- Left: CT. Right: PSMA PET, same axial level, 18F tracer
- acquired on Siemens Biograph mCT Flow 20
- PET matrix 200×200, 4.1 mm in-plane voxel size
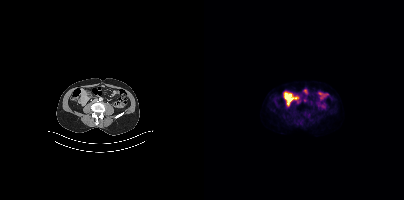
Findings: No PSMA-avid tumor lesions on this slice.